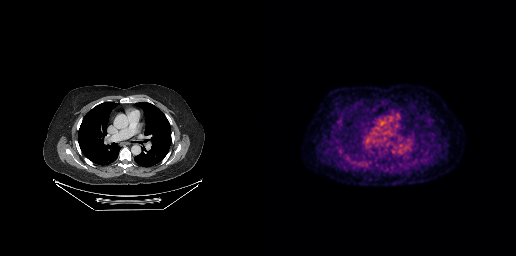
Two-panel axial: CT | PSMA PET, 18F-PSMA tracer. Acquired on GE Discovery 690. No tumor lesions annotated on this slice.